Paired axial CT (left) and PSMA PET (right), 18F-PSMA tracer. Slice 121 of 413.
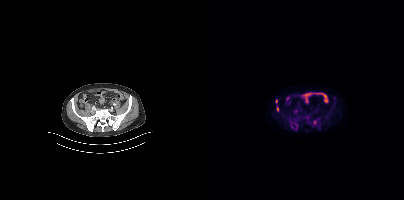
Coordinates are pixels of the whole 404×200 image, on the PET (right) panel. PSMA-avid tumor lesion bounding boxes:
| # | x0 | y0 | x1 | y1 |
|---|---|---|---|---|
| 1 | 277 | 106 | 278 | 111 |
Small PSMA-avid foci (2 to 4 PET voxels across) near (center x, center y): (314, 122); (295, 111); (276, 101); (307, 117); (296, 125).